- Two-panel axial: CT | PSMA PET, 18F-PSMA tracer
- slice position z = -1468 mm
- PET matrix 200×200, 4.1 mm in-plane voxel size
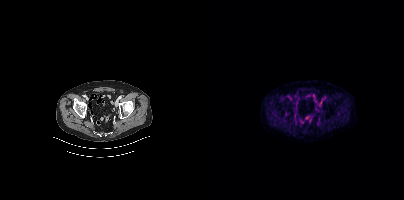
Findings: No PSMA-avid tumor lesions on this slice.